Two-panel axial: CT | PSMA PET, 18F-PSMA tracer. Slice position z = -534 mm. PET matrix 256×256, 2.7 mm in-plane voxel size.
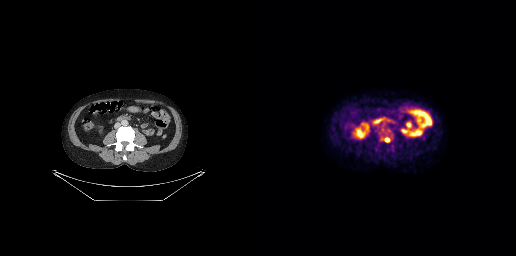
Coordinates are pixels of the whole 516×256 image, on the PET (right) panel. PSMA-avid tumor lesion bounding box (x0, y0)-(x1, y1): (383, 138)-(389, 141).